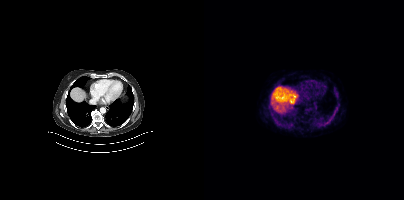
{"modality":"PSMA PET/CT","view":"axial","tracer":"18F-PSMA","image_size":[404,200],"boxes_on":"pet_panel","coord_format":"x0,y0,x1,y1","psma_avid_lesions":false}